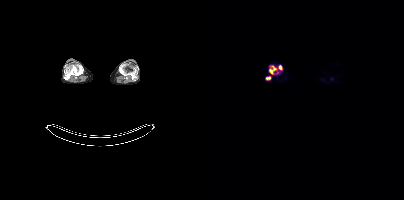
Coordinates are pixels of the whole 404×200 image, on the PET (right) panel. PSMA-avid tumor lesion bounding boxes (x1, y1, x2, y2): x1=269 y1=66 x2=279 y2=73; x1=266 y1=76 x2=271 y2=80; x1=279 y1=65 x2=281 y2=69.
modality: PSMA PET/CT | tracer: 18F-PSMA | view: axial